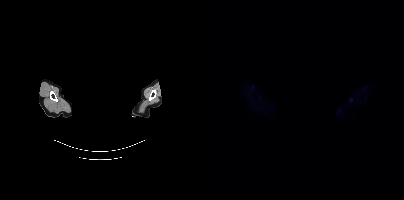
Head region blanked for anonymization (face removed).
No tumor lesions annotated on this slice.